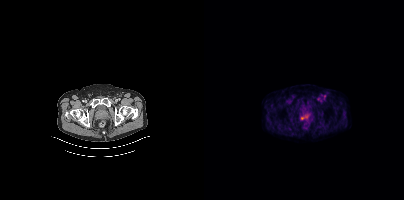
Coordinates are pixels of the whole 404×200 image, on the PET (right) panel. Small PSMA-avid focus (2 to 4 PET voxels across) near (center x, center y): (302, 118).